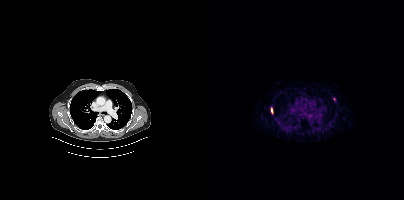
{"image_size":[404,200],"boxes_on":"pet_panel","coord_format":"x0,y0,x1,y1","partial":true,"lesion_bboxes":[[271,108,273,113]],"modality":"PSMA PET/CT","view":"axial","tracer":"[68Ga]Ga-PSMA-11"}